Technique: Paired axial CT (left) and PSMA PET (right), [68Ga]Ga-PSMA-11 tracer. slice 138 of 195. PET matrix 168×168, 4.1 mm in-plane voxel size.
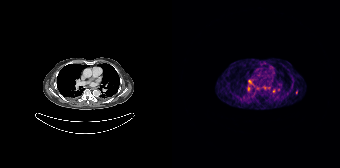
Findings: Coordinates are pixels of the whole 340×168 image, on the PET (right) panel. (showing 4 of 5 foci) PSMA-avid tumor lesion bounding box (x0, y0)-(x1, y1): (247, 86)-(250, 91). Small PSMA-avid foci (2 to 4 PET voxels across) near (center x, center y): (249, 81); (296, 91); (273, 91).